modality: PSMA PET/CT | tracer: [18F]PSMA-1007 | view: axial
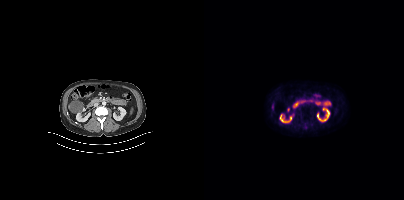
This slice has no annotated PSMA-avid lesion.